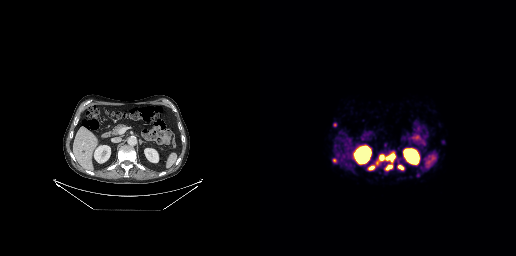
Coordinates are pixels of the whole 516×256 image, on the PET (right) panel. (showing 6 of 8 foci) PSMA-avid tumor lesion bounding boxes (x0, y0)-(x1, y1): (386, 164)-(392, 170); (368, 165)-(374, 170); (398, 165)-(403, 169). Small PSMA-avid foci (2 to 4 PET voxels across) near (center x, center y): (334, 160); (381, 157); (392, 156).